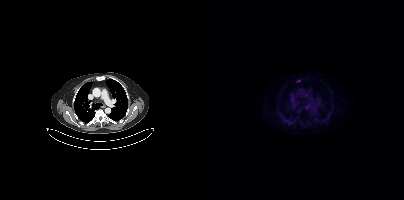
{"modality":"PSMA PET/CT","view":"axial","tracer":"18F","image_size":[404,200],"boxes_on":"pet_panel","coord_format":"x0,y0,x1,y1","partial":true,"lesion_bboxes":[]}